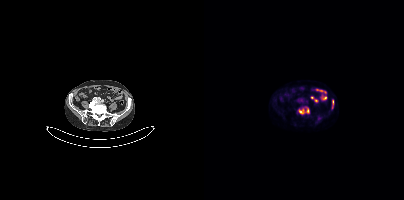
{"image_size":[404,200],"boxes_on":"pet_panel","coord_format":"x0,y0,x1,y1","partial":true,"lesion_bboxes":[[298,107,309,114],[332,100,333,105]],"modality":"PSMA PET/CT","view":"axial","tracer":"18F-PSMA"}